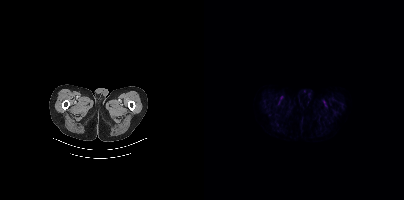
Paired axial CT (left) and PSMA PET (right), 18F tracer. No tumor lesions annotated on this slice.